Two-panel axial: CT | PSMA PET, 18F-PSMA tracer. Acquired on Siemens Biograph mCT Flow 20. PET matrix 200×200, 4.1 mm in-plane voxel size. Face de-identified by blanking a block of the head.
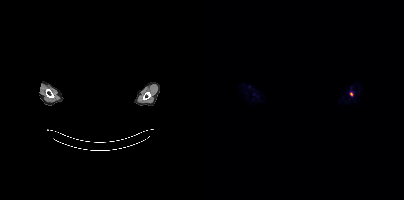
Coordinates are pixels of the whole 404×200 image, on the PET (right) panel. Small PSMA-avid focus (2 to 4 PET voxels across) near (center x, center y): (351, 93).